modality: PSMA PET/CT | tracer: 18F-PSMA | view: axial
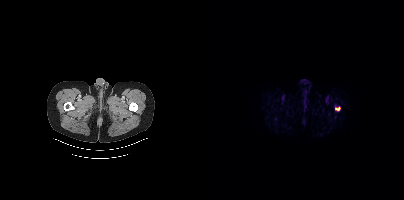
Coordinates are pixels of the whole 404×200 image, on the PET (right) panel. PSMA-avid tumor lesion bounding box (x1, y1, x2, y2): x1=335 y1=106 x2=340 y2=111.